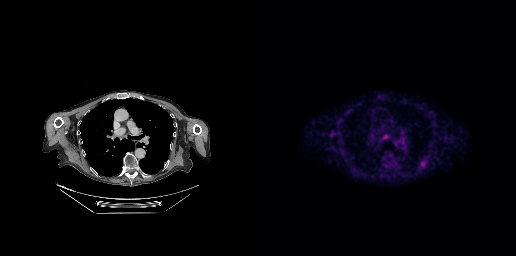
Coordinates are pixels of the whole 516×256 image, on the PET (right) panel. PSMA-avid tumor lesion bounding boxes (x0,y0,x1,y1): [382,134,388,139], [381,125,385,129]. Small PSMA-avid focus (2 to 4 PET voxels across) near (center x, center y): (423, 164). Left: CT. Right: PSMA PET, same axial level, [18F]PSMA-1007 tracer. PET matrix 256×256, 2.7 mm in-plane voxel size.